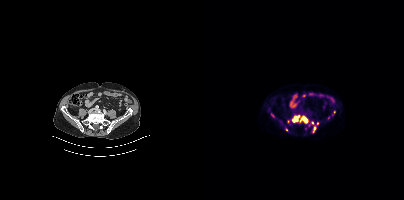
Coordinates are pixels of the whole 404×200 image, on the PET (right) panel. (showing 9 of 12 foci) PSMA-avid tumor lesion bounding boxes (x0, y0)-(x1, y1): (292, 116)-(297, 122) / (302, 117)-(308, 123) / (313, 127)-(315, 132) / (271, 113)-(274, 117). Small PSMA-avid foci (2 to 4 PET voxels across) near (center x, center y): (334, 112) / (312, 122) / (328, 117) / (317, 123) / (286, 129).